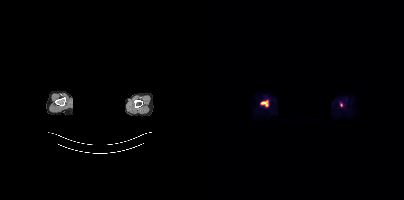
Two-panel axial: CT | PSMA PET, 18F-PSMA tracer. Acquired on Siemens Biograph mCT Flow 20. Slice position z = -889 mm. De-identified by setting a box covering the face to black before release. Coordinates are pixels of the whole 404×200 image, on the PET (right) panel. PSMA-avid tumor lesion bounding box (x0,y0,x1,y1): [260,100,268,106]. Small PSMA-avid focus (2 to 4 PET voxels across) near (center x, center y): (341, 104).